modality: PSMA PET/CT | tracer: 68Ga-PSMA | view: axial | de-identification: privacy mask over head
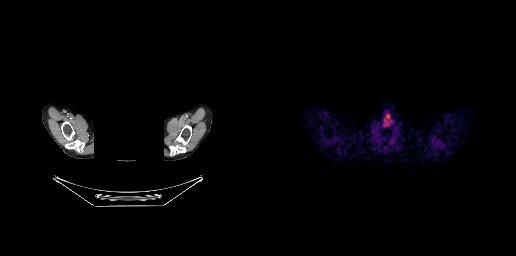
No tumor lesions annotated on this slice.